Paired axial CT (left) and PSMA PET (right), [18F]PSMA-1007 tracer. Slice position z = -880 mm. PET matrix 200×200, 4.1 mm in-plane voxel size.
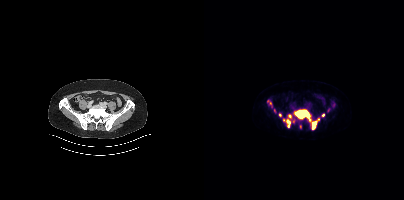
Coordinates are pixels of the whole 404×200 image, on the PET (right) panel. (showing 8 of 10 foci) PSMA-avid tumor lesion bounding boxes (x0, y0)-(x1, y1): (294, 110)-(310, 121); (312, 121)-(317, 129); (286, 119)-(290, 127). Small PSMA-avid foci (2 to 4 PET voxels across) near (center x, center y): (289, 115); (323, 115); (280, 115); (318, 119); (283, 119).